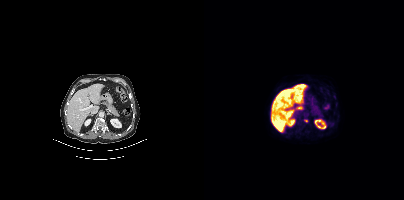
Only PSMA-avid lesion pieces thinner than 2 PET voxels on this slice (not listed).